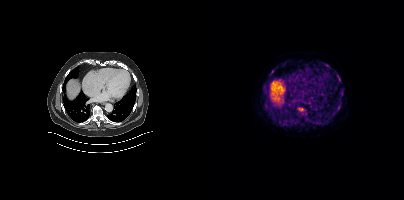
Left: CT. Right: PSMA PET, same axial level, [18F]PSMA-1007 tracer. Slice 283 of 454. Coordinates are pixels of the whole 404×200 image, on the PET (right) panel. PSMA-avid tumor lesion bounding boxes (x0,y0,x1,y1): [323,119,328,124]; [336,106,340,111]; [298,108,303,111]; [263,88,267,92]; [340,92,343,96]; [325,64,329,67]. Small PSMA-avid focus (2 to 4 PET voxels across) near (center x, center y): (270, 74).